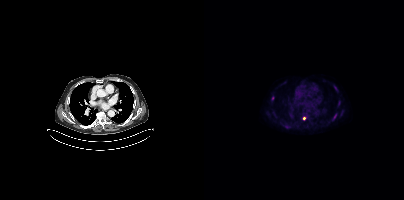
{"image_size":[404,200],"boxes_on":"pet_panel","coord_format":"x0,y0,x1,y1","partial":true,"lesion_bboxes":[[333,115,336,119],[334,85,336,89]],"small_foci_centers":[[273,97],[286,127]],"modality":"PSMA PET/CT","view":"axial","tracer":"18F-PSMA"}